Paired axial CT (left) and PSMA PET (right), [18F]PSMA-1007 tracer.
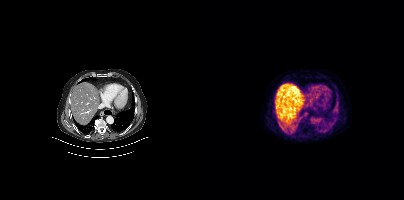
No PSMA-avid tumor lesions on this slice.